Paired axial CT (left) and PSMA PET (right), 18F tracer. PET matrix 256×256, 2.7 mm in-plane voxel size.
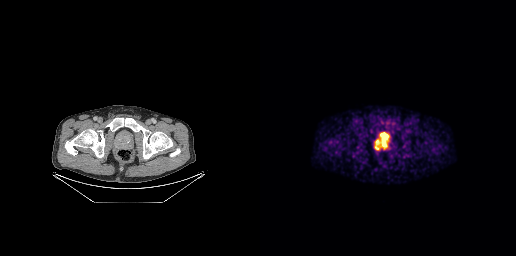
Coordinates are pixels of the whole 516×256 image, on the PET (right) panel. PSMA-avid tumor lesion bounding box (x0, y0)-(x1, y1): (375, 134)-(388, 149).